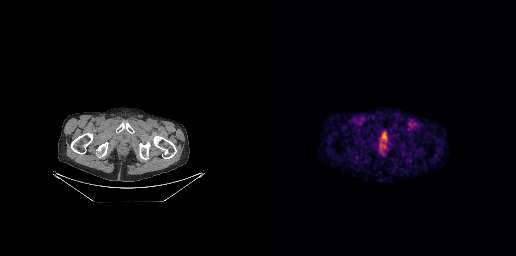
{"modality":"PSMA PET/CT","view":"axial","tracer":"[68Ga]Ga-PSMA-11","image_size":[516,256],"boxes_on":"pet_panel","coord_format":"x0,y0,x1,y1","lesion_bboxes":[],"small_foci_centers":[[379,142]]}